Paired axial CT (left) and PSMA PET (right), 68Ga-PSMA tracer. Slice 97 of 409.
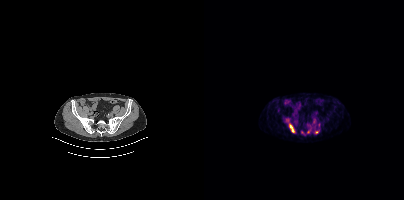
Coordinates are pixels of the whole 404×200 image, on the PET (right) panel. (showing 2 of 4 foci) PSMA-avid tumor lesion bounding box (x0, y0)-(x1, y1): (289, 124)-(294, 132). Small PSMA-avid focus (2 to 4 PET voxels across) near (center x, center y): (316, 132).